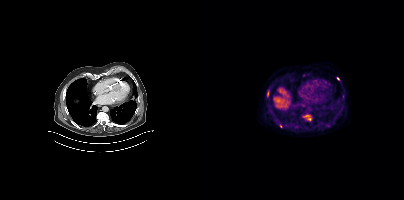
Findings: Coordinates are pixels of the whole 404×200 image, on the PET (right) panel. PSMA-avid tumor lesion bounding boxes (x1, y1, x2, y2): x1=302 y1=114 x2=312 y2=121; x1=267 y1=91 x2=269 y2=96. Small PSMA-avid foci (2 to 4 PET voxels across) near (center x, center y): (303, 75); (338, 78); (280, 126); (296, 125).
Technique: Paired axial CT (left) and PSMA PET (right), [18F]PSMA-1007 tracer. slice 252 of 411.